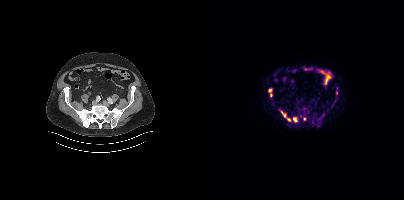
{"image_size":[404,200],"boxes_on":"pet_panel","coord_format":"x0,y0,x1,y1","partial":true,"lesion_bboxes":[[316,118,321,124],[293,117,297,122],[287,117,290,121],[281,111,285,117]],"small_foci_centers":[[304,118],[269,90],[336,91]],"modality":"PSMA PET/CT","view":"axial","tracer":"18F-PSMA"}